Technique: Paired axial CT (left) and PSMA PET (right), 18F-PSMA tracer. slice position z = -1214 mm.
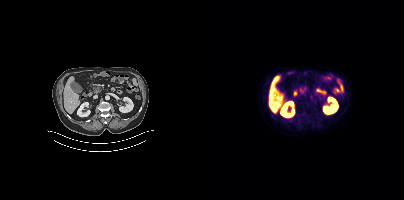
Findings: Only PSMA-avid lesion pieces thinner than 2 PET voxels on this slice (not listed).